modality: PSMA PET/CT | tracer: [18F]PSMA-1007 | view: axial | PET matrix: 200×200
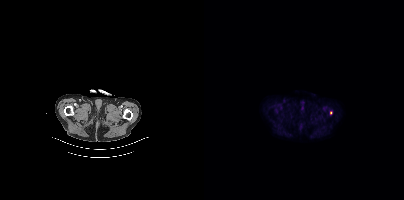
Coordinates are pixels of the whole 404×200 image, on the PET (right) panel. Small PSMA-avid focus (2 to 4 PET voxels across) near (center x, center y): (331, 112).